modality: PSMA PET/CT | tracer: [18F]PSMA-1007 | view: axial
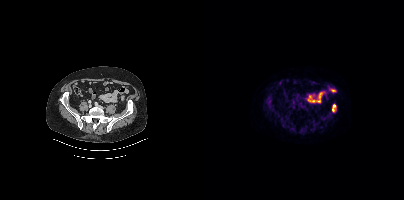
Coordinates are pixels of the whole 404×200 image, on the PET (right) panel. PSMA-avid tumor lesion bounding box (x1, y1, x2, y2): x1=332 y1=104 x2=336 y2=112.